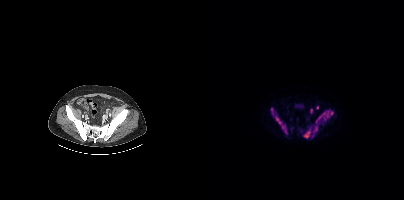
Technique: Two-panel axial: CT | PSMA PET, 18F-PSMA tracer. slice position z = -936 mm.
Findings: Coordinates are pixels of the whole 404×200 image, on the PET (right) panel. (showing 5 of 7 foci) PSMA-avid tumor lesion bounding boxes (x1, y1, x2, y2): x1=316 y1=110 x2=333 y2=122 / x1=304 y1=132 x2=309 y2=138 / x1=276 y1=117 x2=281 y2=123. Small PSMA-avid foci (2 to 4 PET voxels across) near (center x, center y): (271, 109) / (282, 126).